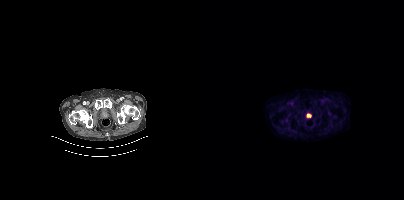
Technique: Left: CT. Right: PSMA PET, same axial level, 18F-PSMA tracer. slice position z = -1462 mm.
Findings: Coordinates are pixels of the whole 404×200 image, on the PET (right) panel. Small PSMA-avid focus (2 to 4 PET voxels across) near (center x, center y): (308, 115).